- the face region was removed for patient privacy by blanking a rectangle over the head
- Left: CT. Right: PSMA PET, same axial level, 18F-PSMA tracer
- acquired on Siemens Biograph mCT Flow 20
- slice 344 of 413
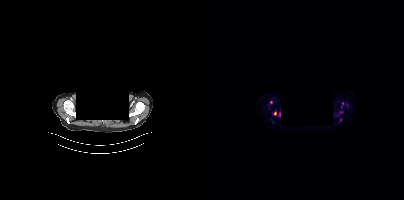
Findings: Coordinates are pixels of the whole 404×200 image, on the PET (right) panel. Small PSMA-avid foci (2 to 4 PET voxels across) near (center x, center y): (275, 113), (340, 112), (279, 114), (271, 102), (342, 103), (340, 119), (341, 106).